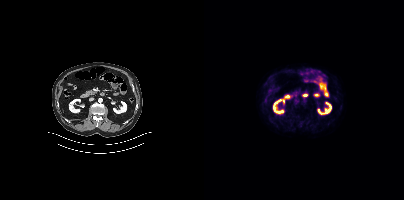
modality: PSMA PET/CT | tracer: 18F | view: axial
No PSMA-avid tumor lesions on this slice.